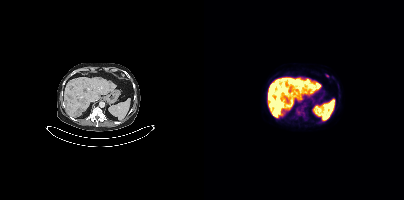
Coordinates are pixels of the whole 404×200 image, on the PET (right) panel. PSMA-avid tumor lesion bounding boxes (x0,y0,x1,y1): [272,107,279,116]; [296,107,300,113]. Small PSMA-avid foci (2 to 4 PET voxels across) near (center x, center y): (270, 91); (327, 75); (272, 100). Left: CT. Right: PSMA PET, same axial level, [18F]PSMA-1007 tracer. PET matrix 200×200, 4.1 mm in-plane voxel size.